Two-panel axial: CT | PSMA PET, [18F]PSMA-1007 tracer. Slice position z = -335 mm. PET matrix 256×256, 2.7 mm in-plane voxel size.
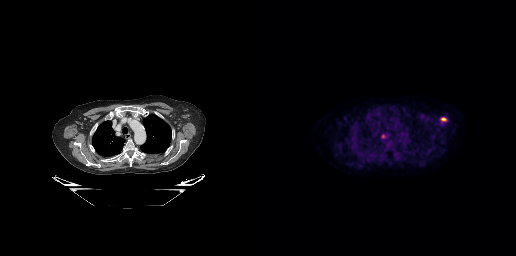
Coordinates are pixels of the whole 516×256 image, on the PET (right) panel. PSMA-avid tumor lesion bounding boxes:
| # | x0 | y0 | x1 | y1 |
|---|---|---|---|---|
| 1 | 440 | 117 | 446 | 121 |
| 2 | 381 | 134 | 386 | 138 |
Small PSMA-avid foci (2 to 4 PET voxels across) near (center x, center y): (378, 123); (427, 117).